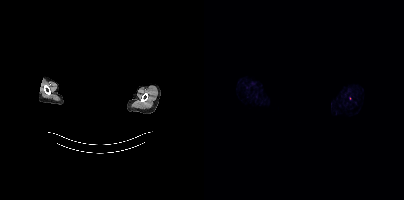
{"modality":"PSMA PET/CT","view":"axial","tracer":"[68Ga]Ga-PSMA-11","image_size":[404,200],"boxes_on":"pet_panel","coord_format":"x0,y0,x1,y1","redaction":"face masked with black rectangle","psma_avid_lesions":false}